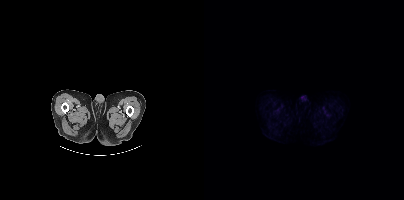
This slice has no annotated PSMA-avid lesion.